Paired axial CT (left) and PSMA PET (right), 18F-PSMA tracer. Acquired on Siemens Biograph mCT Flow 20. Slice 86 of 385.
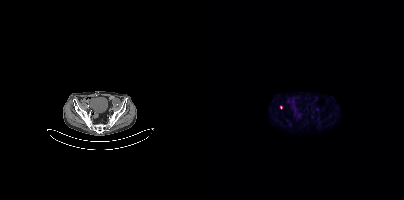
Coordinates are pixels of the whole 404×200 image, on the PET (right) panel. Small PSMA-avid focus (2 to 4 PET voxels across) near (center x, center y): (281, 107).